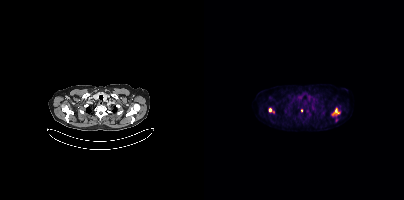
Coordinates are pixels of the whole 404×200 image, on the PET (right) panel. PSMA-avid tumor lesion bounding boxes (x0,y0,x1,y1): [331,109,339,116]; [269,108,274,112]. Small PSMA-avid focus (2 to 4 PET voxels across) near (center x, center y): (301, 110).
modality: PSMA PET/CT | tracer: 18F-PSMA | view: axial | PET matrix: 200×200